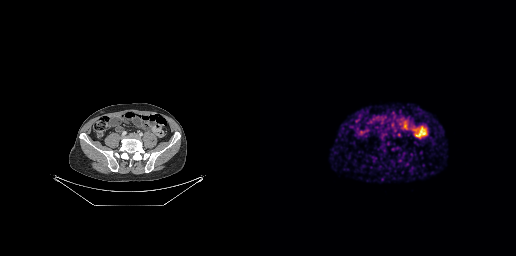
No tumor lesions annotated on this slice. Left: CT. Right: PSMA PET, same axial level, [68Ga]Ga-PSMA-11 tracer. Acquired on GE Discovery 690. Slice 79 of 263.